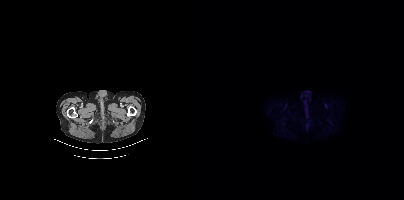
{"image_size":[404,200],"boxes_on":"pet_panel","coord_format":"x0,y0,x1,y1","psma_avid_lesions":false,"modality":"PSMA PET/CT","view":"axial","tracer":"18F-PSMA"}